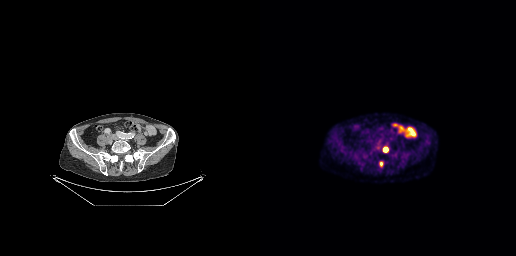
- Paired axial CT (left) and PSMA PET (right), 18F-PSMA tracer
- acquired on GE Discovery 690
Findings: Coordinates are pixels of the whole 516×256 image, on the PET (right) panel. PSMA-avid tumor lesion bounding boxes (x1, y1, x2, y2): x1=383 y1=147 x2=388 y2=152 / x1=379 y1=162 x2=383 y2=166. Small PSMA-avid focus (2 to 4 PET voxels across) near (center x, center y): (402, 156).